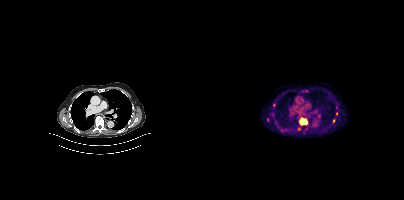
{"modality":"PSMA PET/CT","view":"axial","tracer":"[18F]PSMA-1007","image_size":[404,200],"boxes_on":"pet_panel","coord_format":"x0,y0,x1,y1","partial":true,"lesion_bboxes":[[299,118,307,125]],"small_foci_centers":[[336,113],[267,119],[333,120]]}